Technique: Left: CT. Right: PSMA PET, same axial level, 68Ga-PSMA tracer. acquired on GE Discovery 690. slice position z = -491 mm. PET matrix 256×256, 2.7 mm in-plane voxel size.
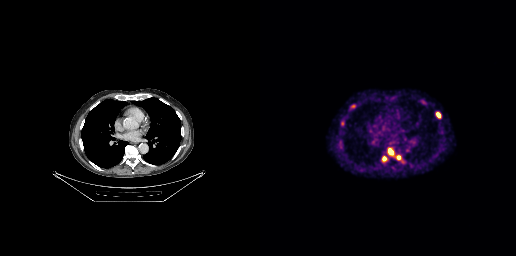
Findings: Coordinates are pixels of the whole 516×256 image, on the PET (right) panel. PSMA-avid tumor lesion bounding boxes (x0, y0)-(x1, y1): (436, 112)-(440, 117) | (341, 121)-(344, 125) | (388, 150)-(392, 153). Small PSMA-avid foci (2 to 4 PET voxels across) near (center x, center y): (398, 157) | (384, 158) | (353, 106).